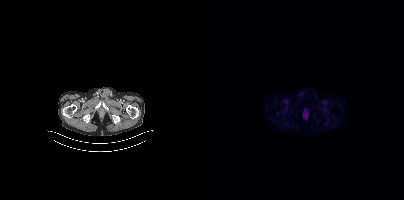
{"image_size":[404,200],"boxes_on":"pet_panel","coord_format":"x0,y0,x1,y1","psma_avid_lesions":false,"modality":"PSMA PET/CT","view":"axial","tracer":"18F-PSMA"}